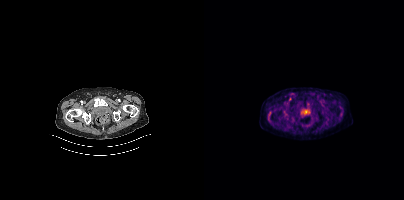
Technique: Left: CT. Right: PSMA PET, same axial level, 18F-PSMA tracer.
Findings: Only PSMA-avid lesion pieces thinner than 2 PET voxels on this slice (not listed).